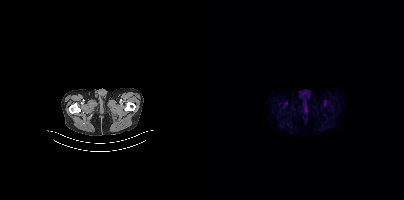
modality: PSMA PET/CT | tracer: 18F | view: axial | PET matrix: 200×200
This slice has no annotated PSMA-avid lesion.